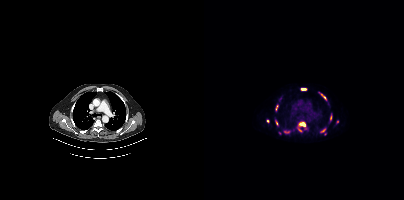
Left: CT. Right: PSMA PET, same axial level, 18F tracer. Coordinates are pixels of the whole 404×200 image, on the PET (right) panel. (showing 7 of 11 foci) PSMA-avid tumor lesion bounding boxes (x0, y0)-(x1, y1): (299, 122)-(305, 126) / (301, 88)-(306, 90) / (321, 129)-(325, 132). Small PSMA-avid foci (2 to 4 PET voxels across) near (center x, center y): (324, 97) / (300, 130) / (267, 121) / (276, 123).